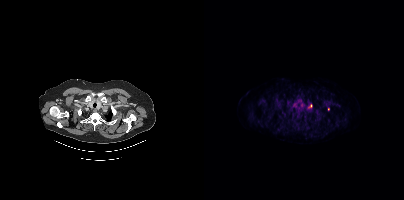
- Two-panel axial: CT | PSMA PET, 18F-PSMA tracer
Findings: Coordinates are pixels of the whole 404×200 image, on the PET (right) panel. Small PSMA-avid foci (2 to 4 PET voxels across) near (center x, center y): (328, 109) | (310, 106).